Two-panel axial: CT | PSMA PET, [18F]PSMA-1007 tracer. PET matrix 200×200, 4.1 mm in-plane voxel size.
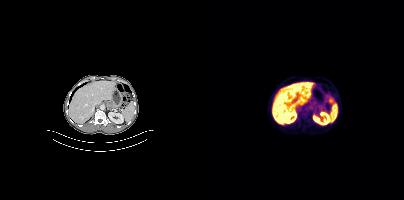
No PSMA-avid tumor lesions on this slice.